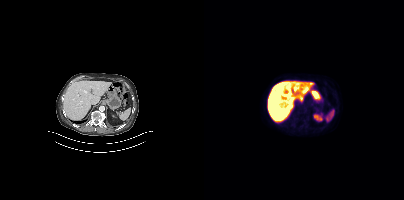
{"modality":"PSMA PET/CT","view":"axial","tracer":"18F","image_size":[404,200],"boxes_on":"pet_panel","coord_format":"x0,y0,x1,y1","psma_avid_lesions":false}